- Paired axial CT (left) and PSMA PET (right), 18F-PSMA tracer
- acquired on Siemens Biograph mCT Flow 20
- slice position z = -691 mm
- PET matrix 200×200, 4.1 mm in-plane voxel size
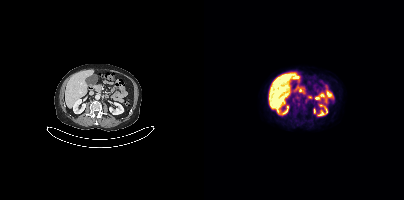
Findings: No tumor lesions annotated on this slice.